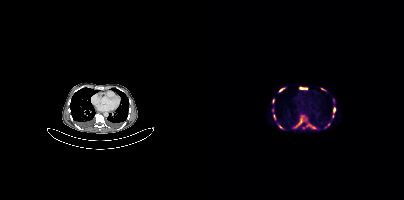
{"modality":"PSMA PET/CT","view":"axial","tracer":"68Ga-PSMA","image_size":[404,200],"boxes_on":"pet_panel","coord_format":"x0,y0,x1,y1","partial":true,"lesion_bboxes":[[295,116,302,127],[332,107,335,117],[300,87,307,89],[279,88,284,91],[321,88,325,90]],"small_foci_centers":[[313,127],[272,109],[280,127],[273,101],[308,125]]}